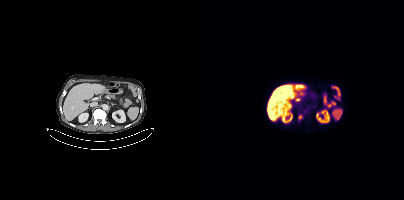
{"image_size":[404,200],"boxes_on":"pet_panel","coord_format":"x0,y0,x1,y1","lesion_bboxes":[[298,114,302,120]],"modality":"PSMA PET/CT","view":"axial","tracer":"[18F]PSMA-1007"}